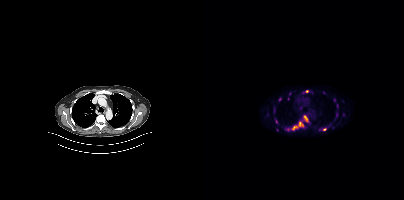
Coordinates are pixels of the whole 404×200 image, on the PET (right) panel. (showing 11 of 14 foci) PSMA-avid tumor lesion bounding boxes (x0,y0,x1,y1): [291,121,303,130]; [303,115,308,122]. Small PSMA-avid foci (2 to 4 PET voxels across) near (center x, center y): (290, 93); (336, 113); (325, 129); (307, 91); (288, 99); (288, 129); (320, 129); (279, 99); (276, 121).